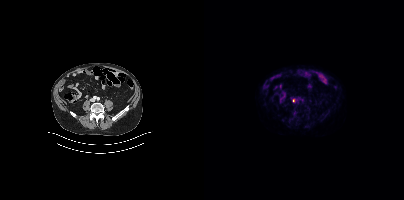
Coordinates are pixels of the whole 404×200 image, on the PET (right) panel. Small PSMA-avid focus (2 to 4 PET voxels across) near (center x, center y): (293, 100).
modality: PSMA PET/CT | tracer: 18F | view: axial | PET matrix: 200×200